modality: PSMA PET/CT | tracer: 18F | view: axial | PET matrix: 200×200
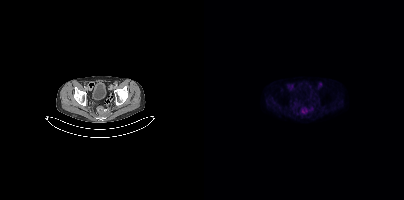
Coordinates are pixels of the whole 404×200 image, on the PET (right) panel. PSMA-avid tumor lesion bounding box (x0, y0)-(x1, y1): (302, 108)-(307, 113).